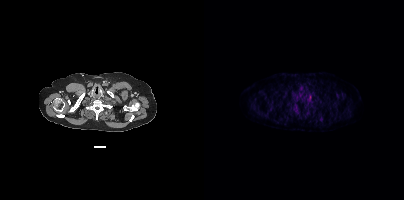
Coordinates are pixels of the whole 404×200 image, on the PET (right) panel. Small PSMA-avid foci (2 to 4 PET voxels across) near (center x, center y): (321, 119); (295, 109); (293, 93).